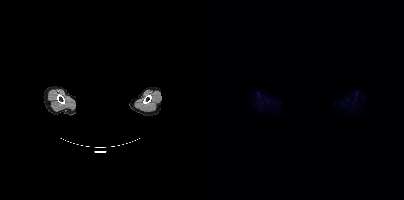
Findings: This slice has no annotated PSMA-avid lesion.
Technique: Two-panel axial: CT | PSMA PET, [18F]PSMA-1007 tracer. acquired on Siemens Biograph mCT Flow 20. slice position z = -205 mm. PET matrix 200×200, 4.1 mm in-plane voxel size.
Note: A rectangle over the head was blacked out to remove identifiable facial features.